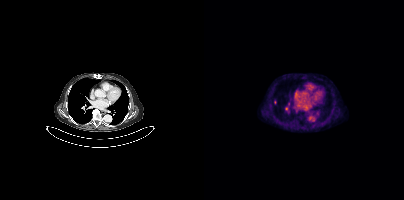
{"modality":"PSMA PET/CT","view":"axial","tracer":"18F","image_size":[404,200],"boxes_on":"pet_panel","coord_format":"x0,y0,x1,y1","lesion_bboxes":[],"small_foci_centers":[[275,102]]}